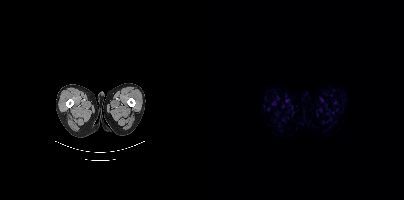
{"modality":"PSMA PET/CT","view":"axial","tracer":"[18F]PSMA-1007","image_size":[404,200],"boxes_on":"pet_panel","coord_format":"x0,y0,x1,y1","psma_avid_lesions":false}